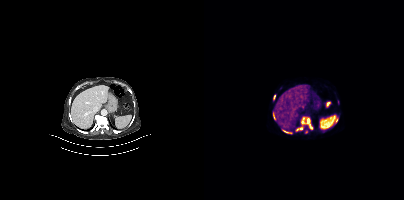
Paired axial CT (left) and PSMA PET (right), 68Ga-PSMA tracer.
Coordinates are pixels of the whole 404×200 image, on the PET (right) panel. PSMA-avid tumor lesion bounding boxes (partial; 1 more focus not listed):
| # | x0 | y0 | x1 | y1 |
|---|---|---|---|---|
| 1 | 295 | 117 | 313 | 131 |
| 2 | 273 | 112 | 275 | 118 |
| 3 | 282 | 129 | 287 | 133 |
| 4 | 273 | 95 | 275 | 100 |
Small PSMA-avid foci (2 to 4 PET voxels across) near (center x, center y): (306, 131); (290, 132).